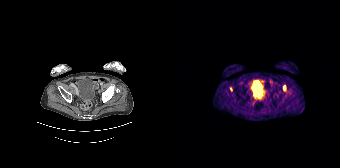
Left: CT. Right: PSMA PET, same axial level, 68Ga tracer. Slice position z = -638 mm. PET matrix 168×168, 4.1 mm in-plane voxel size. Coordinates are pixels of the whole 340×168 image, on the PET (right) panel. PSMA-avid tumor lesion bounding box (x0,y0,x1,y1): [283,86,285,90]. Small PSMA-avid focus (2 to 4 PET voxels across) near (center x, center y): (230, 89).